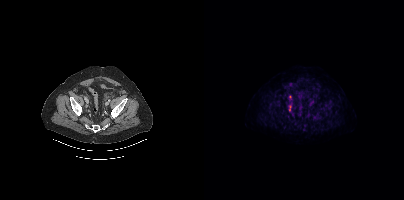
{"image_size":[404,200],"boxes_on":"pet_panel","coord_format":"x0,y0,x1,y1","lesion_bboxes":[[288,105,291,111]],"modality":"PSMA PET/CT","view":"axial","tracer":"18F"}